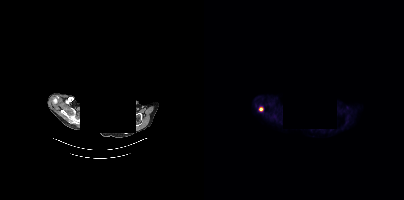
Facial anatomy redacted by setting a rectangular region of the head to black.
Coordinates are pixels of the whole 404×200 image, on the PET (right) panel. Small PSMA-avid focus (2 to 4 PET voxels across) near (center x, center y): (260, 108).